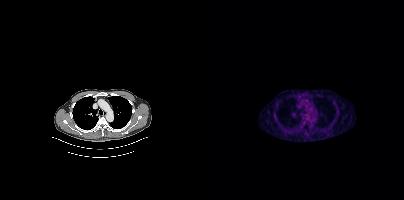
{"image_size":[404,200],"boxes_on":"pet_panel","coord_format":"x0,y0,x1,y1","psma_avid_lesions":false,"modality":"PSMA PET/CT","view":"axial","tracer":"[18F]PSMA-1007"}